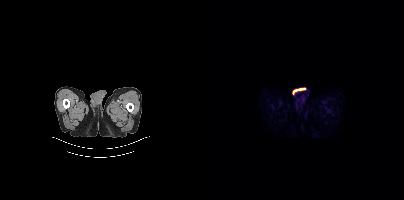
No PSMA-avid tumor lesions on this slice.